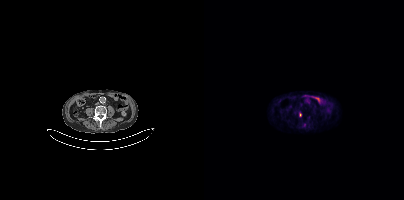
{"modality":"PSMA PET/CT","view":"axial","tracer":"[18F]PSMA-1007","image_size":[404,200],"boxes_on":"pet_panel","coord_format":"x0,y0,x1,y1","lesion_bboxes":[],"small_foci_centers":[[300,114],[304,124]]}